Left: CT. Right: PSMA PET, same axial level, 18F-PSMA tracer. Acquired on Siemens Biograph mCT Flow 20. PET matrix 200×200, 4.1 mm in-plane voxel size.
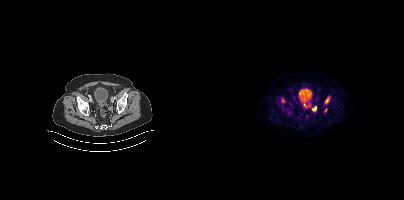
Coordinates are pixels of the whole 404×200 image, on the PET (right) panel. (showing 6 of 7 foci) PSMA-avid tumor lesion bounding boxes (x1, y1, x2, y2): x1=325 y1=96 x2=329 y2=103 | x1=312 y1=106 x2=316 y2=110 | x1=282 y1=98 x2=284 y2=102 | x1=324 y1=108 x2=327 y2=112. Small PSMA-avid foci (2 to 4 PET voxels across) near (center x, center y): (309, 104) | (305, 104).